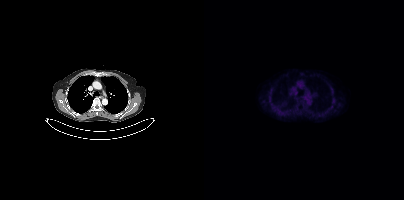
Coordinates are pixels of the whole 404×200 image, on the PET (right) panel. Small PSMA-avid focus (2 to 4 PET voxels across) near (center x, center y): (296, 92).